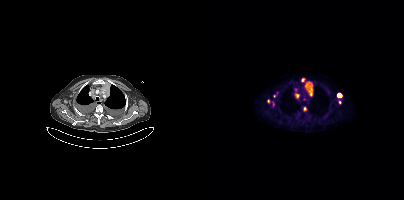
Coordinates are pixels of the whole 404×200 image, on the PET (right) panel. PSMA-avid tumor lesion bounding boxes (x0, y0)-(x1, y1): (305, 82)-(312, 96); (267, 99)-(274, 106); (337, 93)-(342, 98); (295, 94)-(299, 98). Small PSMA-avid foci (2 to 4 PET voxels across) near (center x, center y): (302, 79); (305, 108); (339, 101); (274, 96).
modality: PSMA PET/CT | tracer: [18F]PSMA-1007 | view: axial